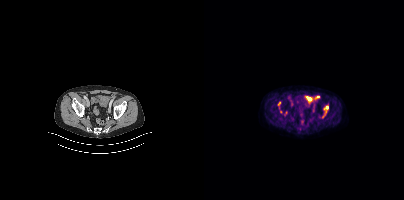
Technique: Two-panel axial: CT | PSMA PET, 18F-PSMA tracer. slice 83 of 407.
Findings: Coordinates are pixels of the whole 404×200 image, on the PET (right) panel. PSMA-avid tumor lesion bounding box (x1, y1, x2, y2): x1=325 y1=105 x2=328 y2=110. Small PSMA-avid focus (2 to 4 PET voxels across) near (center x, center y): (279, 103).